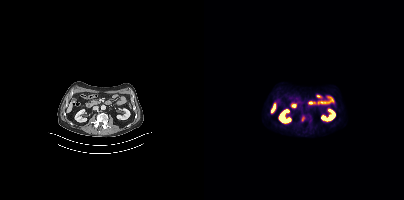
Technique: Two-panel axial: CT | PSMA PET, [18F]PSMA-1007 tracer. slice 189 of 429. PET matrix 200×200, 4.1 mm in-plane voxel size.
Findings: Coordinates are pixels of the whole 404×200 image, on the PET (right) panel. PSMA-avid tumor lesion bounding box (x0,y0,x1,y1): [301,116,305,121].